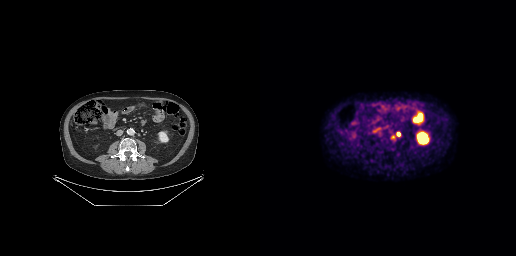
{"image_size":[516,256],"boxes_on":"pet_panel","coord_format":"x0,y0,x1,y1","lesion_bboxes":[[396,132,400,135]],"small_foci_centers":[[392,136]],"modality":"PSMA PET/CT","view":"axial","tracer":"[18F]PSMA-1007"}